Paired axial CT (left) and PSMA PET (right), 18F-PSMA tracer. Slice position z = -949 mm. PET matrix 256×256, 2.7 mm in-plane voxel size.
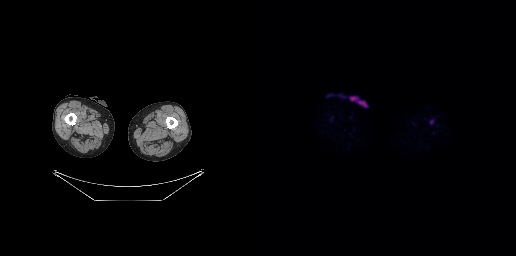
This slice has no annotated PSMA-avid lesion.